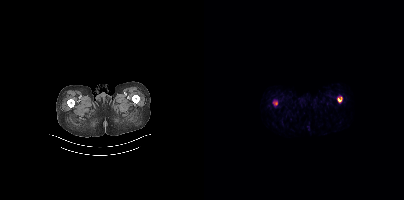
Technique: Paired axial CT (left) and PSMA PET (right), 68Ga tracer. PET matrix 200×200, 4.1 mm in-plane voxel size.
Findings: No tumor lesions annotated on this slice.